modality: PSMA PET/CT | tracer: 68Ga-PSMA | view: axial
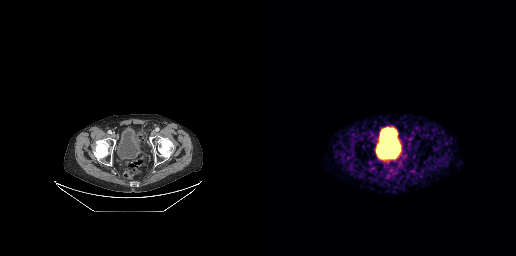
Coordinates are pixels of the whole 516×256 image, on the PET (right) panel. PSMA-avid tumor lesion bounding box (x0,y0,x1,y1): [391,157,395,158].